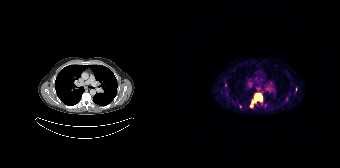
Left: CT. Right: PSMA PET, same axial level, 68Ga tracer. Acquired on Siemens Biograph 64-4R TruePoint. Slice position z = -1156 mm.
Coordinates are pixels of the whole 340×168 image, on the PET (right) panel. PSMA-avid tumor lesion bounding boxes (partial; 1 more focus not listed):
| # | x0 | y0 | x1 | y1 |
|---|---|---|---|---|
| 1 | 250 | 93 | 262 | 107 |
Small PSMA-avid foci (2 to 4 PET voxels across) near (center x, center y): (240, 106); (225, 84).